Technique: Two-panel axial: CT | PSMA PET, 18F tracer. slice 43 of 165.
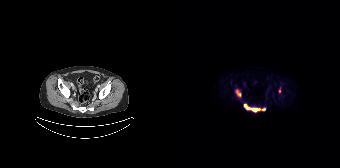
Findings: Coordinates are pixels of the whole 340×168 image, on the PET (right) panel. PSMA-avid tumor lesion bounding boxes (x1, y1, x2, y2): x1=244 y1=104 x2=265 y2=112; x1=236 y1=90 x2=240 y2=96. Small PSMA-avid focus (2 to 4 PET voxels across) near (center x, center y): (279, 91).